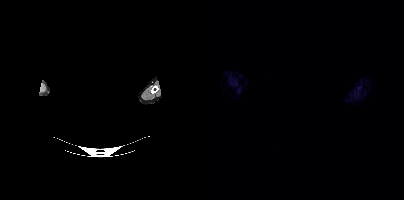
Head region blanked for anonymization (face removed). Two-panel axial: CT | PSMA PET, [18F]PSMA-1007 tracer. Slice position z = -766 mm. This slice has no annotated PSMA-avid lesion.